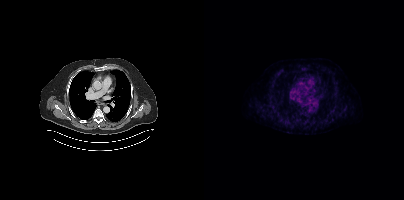
Paired axial CT (left) and PSMA PET (right), [18F]PSMA-1007 tracer. Slice 310 of 435. PET matrix 200×200, 4.1 mm in-plane voxel size. Coordinates are pixels of the whole 404×200 image, on the PET (right) panel. Small PSMA-avid focus (2 to 4 PET voxels across) near (center x, center y): (332, 111).